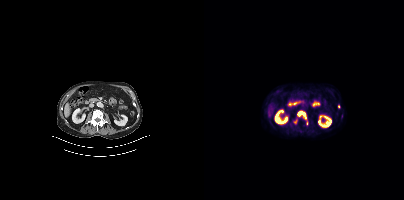
Coordinates are pixels of the whole 404×200 image, on the PET (right) panel. (showing 3 of 5 foci) PSMA-avid tumor lesion bounding box (x1, y1, x2, y2): x1=298 y1=111 x2=305 y2=115. Small PSMA-avid foci (2 to 4 PET voxels across) near (center x, center y): (295, 121); (338, 106).
modality: PSMA PET/CT | tracer: [18F]PSMA-1007 | view: axial | PET matrix: 200×200